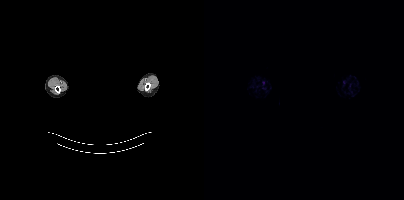
Privacy masking over the head, with the pixels inside a rectangle set to black.
This slice has no annotated PSMA-avid lesion.